modality: PSMA PET/CT | tracer: 18F | view: axial
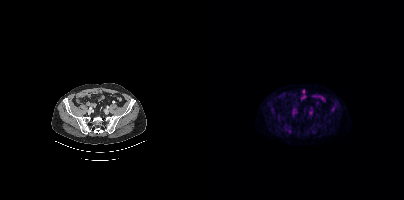
No PSMA-avid tumor lesions on this slice.